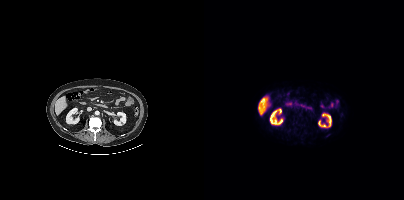
Negative for PSMA-avid disease on this slice.